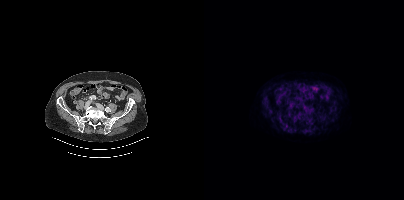
No tumor lesions annotated on this slice.